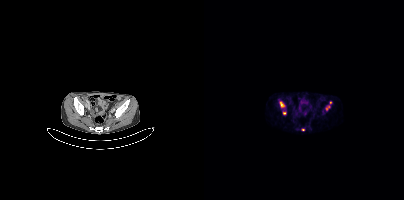
Coordinates are pixels of the whole 404×200 image, on the PET (right) panel. (showing 3 of 4 foci) PSMA-avid tumor lesion bounding boxes (x0, y0)-(x1, y1): (325, 101)-(331, 110) | (280, 101)-(284, 107). Small PSMA-avid focus (2 to 4 PET voxels across) near (center x, center y): (303, 129).